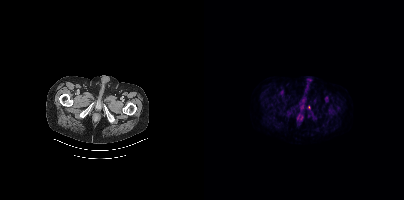
Technique: Two-panel axial: CT | PSMA PET, 18F-PSMA tracer.
Findings: Coordinates are pixels of the whole 404×200 image, on the PET (right) panel. Small PSMA-avid focus (2 to 4 PET voxels across) near (center x, center y): (309, 107).